- Two-panel axial: CT | PSMA PET, 18F-PSMA tracer
- acquired on Siemens Biograph mCT Flow 20
- slice position z = -270 mm
- PET matrix 200×200, 4.1 mm in-plane voxel size
- head region blanked for anonymization (face removed)
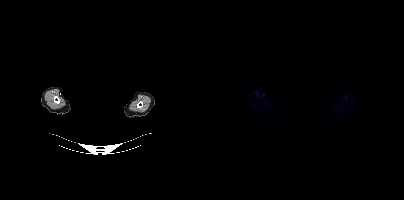
Findings: This slice has no annotated PSMA-avid lesion.